A rectangular block over the head has been blanked out for de-identification. Two-panel axial: CT | PSMA PET, [18F]PSMA-1007 tracer.
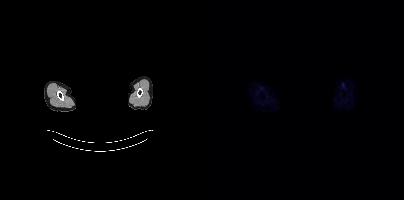
Negative for PSMA-avid disease on this slice.